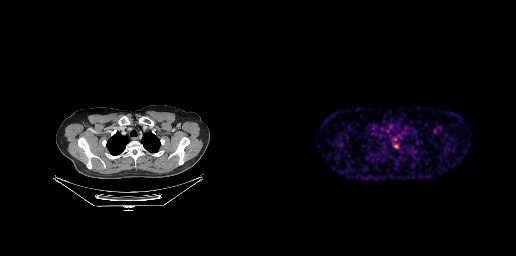
Only PSMA-avid lesion pieces thinner than 2 PET voxels on this slice (not listed).
modality: PSMA PET/CT | tracer: [68Ga]Ga-PSMA-11 | view: axial